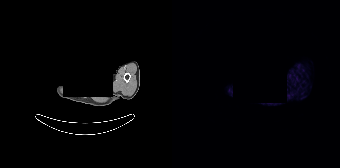
{"image_size":[340,168],"boxes_on":"pet_panel","coord_format":"x0,y0,x1,y1","psma_avid_lesions":false,"modality":"PSMA PET/CT","view":"axial","tracer":"68Ga-PSMA","de-identification":"facial region redacted"}